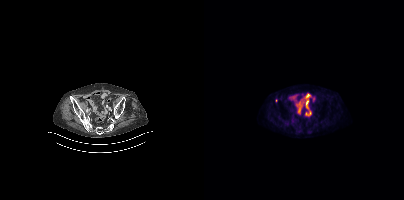
Coordinates are pixels of the whole 404×200 image, on the PET (right) panel. Small PSMA-avid focus (2 to 4 PET voxels across) near (center x, center y): (276, 100).
modality: PSMA PET/CT | tracer: 18F | view: axial